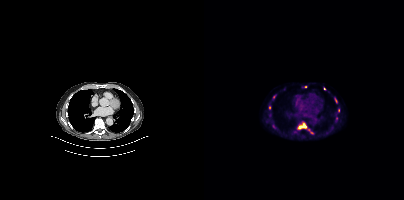
Coordinates are pixels of the whole 404×200 image, on the PET (right) panel. PSMA-avid tumor lesion bounding boxes (partial; 2 more foci not listed):
| # | x0 | y0 | x1 | y1 |
|---|---|---|---|---|
| 1 | 298 | 123 | 306 | 128 |
Small PSMA-avid foci (2 to 4 PET voxels across) near (center x, center y): (324, 88); (269, 107); (305, 86).
Paired axial CT (left) and PSMA PET (right), [18F]PSMA-1007 tracer. Acquired on Siemens Biograph mCT Flow 20. PET matrix 200×200, 4.1 mm in-plane voxel size.